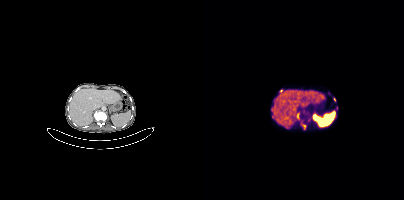
{"modality":"PSMA PET/CT","view":"axial","tracer":"68Ga-PSMA","image_size":[404,200],"boxes_on":"pet_panel","coord_format":"x0,y0,x1,y1","lesion_bboxes":[[302,125,306,129],[271,107,273,111],[297,113,299,119]],"small_foci_centers":[[334,99],[336,108],[280,90]]}